modality: PSMA PET/CT | tracer: 18F | view: axial | PET matrix: 200×200
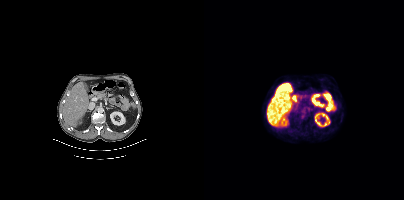
Negative for PSMA-avid disease on this slice.